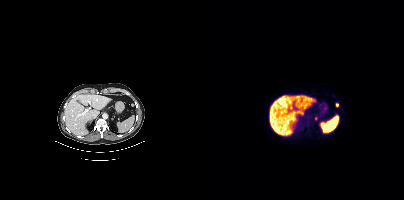
Findings: Coordinates are pixels of the whole 404×200 image, on the PET (right) panel. Small PSMA-avid foci (2 to 4 PET voxels across) near (center x, center y): (337, 104); (316, 118).
- Paired axial CT (left) and PSMA PET (right), 18F-PSMA tracer
- slice position z = -689 mm
- PET matrix 200×200, 4.1 mm in-plane voxel size